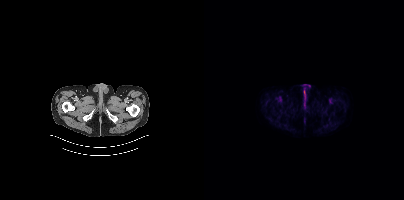
No PSMA-avid tumor lesions on this slice. Paired axial CT (left) and PSMA PET (right), 18F-PSMA tracer. Acquired on Siemens Biograph mCT Flow 20. Slice position z = -977 mm.